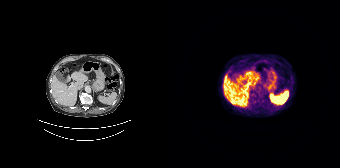
modality: PSMA PET/CT | tracer: [68Ga]Ga-PSMA-11 | view: axial | PET matrix: 168×168
No PSMA-avid tumor lesions on this slice.